modality: PSMA PET/CT | tracer: [68Ga]Ga-PSMA-11 | view: axial | PET matrix: 256×256
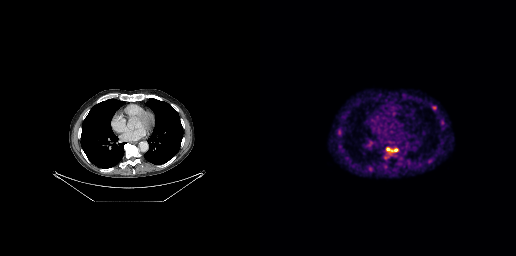
Coordinates are pixels of the whole 516×256 image, on the PET (right) panel. (showing 5 of 6 foci) PSMA-avid tumor lesion bounding boxes (x0,y0,x1,y1): [390,148,397,151] [369,167,372,171]. Small PSMA-avid foci (2 to 4 PET voxels across) near (center x, center y): (442, 122) (435, 107) (399, 163).